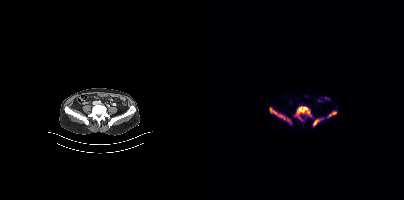
{"modality":"PSMA PET/CT","view":"axial","tracer":"18F-PSMA","image_size":[404,200],"boxes_on":"pet_panel","coord_format":"x0,y0,x1,y1","lesion_bboxes":[[295,106,311,120],[270,107,291,123],[313,118,322,126],[328,111,336,117]]}